Technique: Paired axial CT (left) and PSMA PET (right), 18F-PSMA tracer. acquired on Siemens Biograph mCT Flow 20. slice position z = -1142 mm.
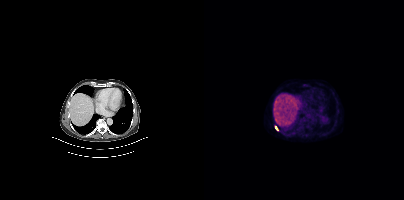
Findings: Coordinates are pixels of the whole 404×200 image, on the PET (right) panel. PSMA-avid tumor lesion bounding box (x1, y1, x2, y2): x1=275 y1=126 x2=278 y2=130.